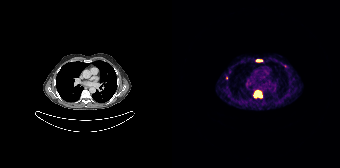
{"modality":"PSMA PET/CT","view":"axial","tracer":"[68Ga]Ga-PSMA-11","image_size":[340,168],"boxes_on":"pet_panel","coord_format":"x0,y0,x1,y1","lesion_bboxes":[[254,92,262,97],[256,60,261,61]]}